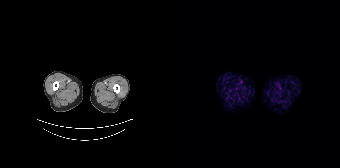
Negative for PSMA-avid disease on this slice.